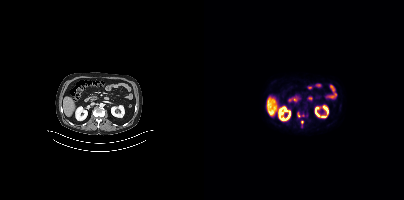
Paired axial CT (left) and PSMA PET (right), 18F tracer. Acquired on Siemens Biograph mCT Flow 20. PET matrix 200×200, 4.1 mm in-plane voxel size. Coordinates are pixels of the whole 404×200 image, on the PET (right) panel. (showing 2 of 3 foci) PSMA-avid tumor lesion bounding box (x0, y0)-(x1, y1): (297, 112)-(300, 117). Small PSMA-avid focus (2 to 4 PET voxels across) near (center x, center y): (302, 122).